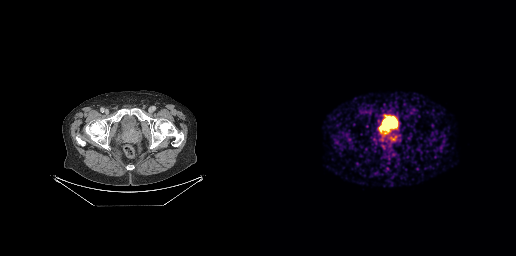
- Left: CT. Right: PSMA PET, same axial level, 68Ga-PSMA tracer
- acquired on GE Discovery 690
- PET matrix 256×256, 2.7 mm in-plane voxel size
Findings: Coordinates are pixels of the whole 516×256 image, on the PET (right) panel. PSMA-avid tumor lesion bounding box (x0, y0)-(x1, y1): (385, 131)-(396, 143).